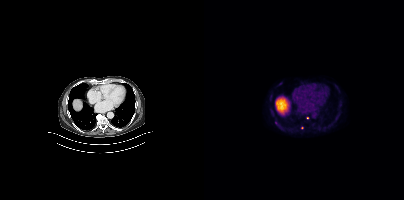
Paired axial CT (left) and PSMA PET (right), [18F]PSMA-1007 tracer. Coordinates are pixels of the whole 404×200 image, on the PET (right) panel. (showing 1 of 2 foci) Small PSMA-avid focus (2 to 4 PET voxels across) near (center x, center y): (275, 122).